deidentification: facial region redacted | modality: PSMA PET/CT | tracer: 18F | view: axial | PET matrix: 256×256
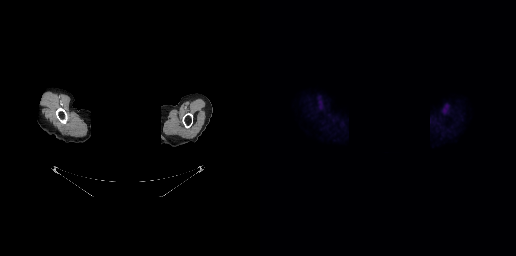
No tumor lesions annotated on this slice.